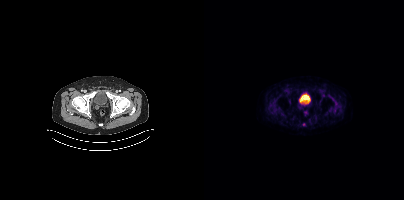
Paired axial CT (left) and PSMA PET (right), 68Ga-PSMA tracer. PET matrix 200×200, 4.1 mm in-plane voxel size. Coordinates are pixels of the whole 404×200 image, on the PET (right) panel. Small PSMA-avid focus (2 to 4 PET voxels across) near (center x, center y): (303, 124).